redaction: head region blanked (face removed) | modality: PSMA PET/CT | tracer: 18F | view: axial | PET matrix: 200×200
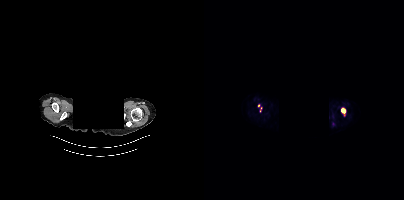
Coordinates are pixels of the whole 404×200 image, on the PET (right) panel. PSMA-avid tumor lesion bounding boxes (x0, y0)-(x1, y1): (341, 107)-(345, 115) | (260, 107)-(262, 112). Small PSMA-avid focus (2 to 4 PET voxels across) near (center x, center y): (258, 105).